Paired axial CT (left) and PSMA PET (right), 18F-PSMA tracer. Slice position z = -1466 mm.
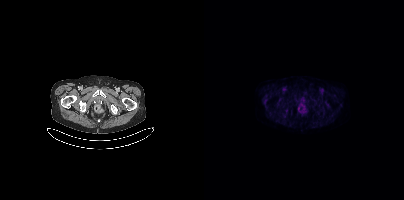
Negative for PSMA-avid disease on this slice.